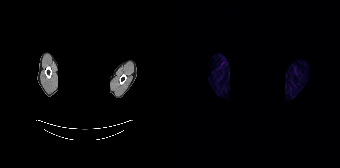
{"modality":"PSMA PET/CT","view":"axial","tracer":"68Ga","image_size":[340,168],"boxes_on":"pet_panel","coord_format":"x0,y0,x1,y1","deidentification":"rectangular block over head set to black","psma_avid_lesions":false}